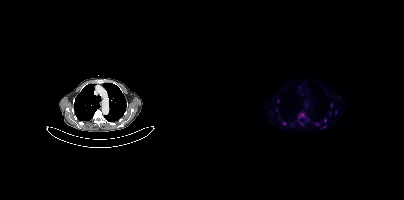
{"image_size":[404,200],"boxes_on":"pet_panel","coord_format":"x0,y0,x1,y1","partial":true,"lesion_bboxes":[[299,113,304,117]],"small_foci_centers":[[325,120],[317,124],[284,123],[324,126],[331,105]],"modality":"PSMA PET/CT","view":"axial","tracer":"18F-PSMA"}